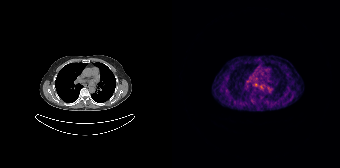
{"modality":"PSMA PET/CT","view":"axial","tracer":"68Ga","image_size":[340,168],"boxes_on":"pet_panel","coord_format":"x0,y0,x1,y1","lesion_bboxes":[[254,82,257,86]]}